modality: PSMA PET/CT | tracer: [18F]PSMA-1007 | view: axial
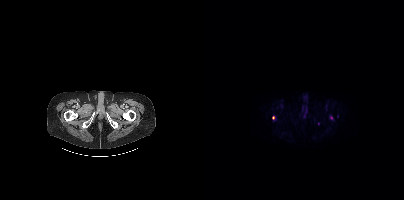
Coordinates are pixels of the whole 404×200 image, on the PET (right) panel. Small PSMA-avid focus (2 to 4 PET voxels across) near (center x, center y): (273, 117).